- Left: CT. Right: PSMA PET, same axial level, [18F]PSMA-1007 tracer
- acquired on Siemens Biograph mCT Flow 20
- PET matrix 200×200, 4.1 mm in-plane voxel size
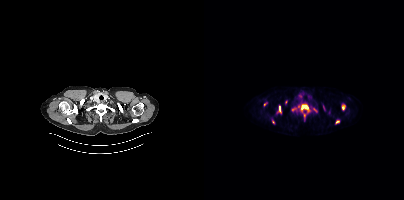
Findings: Coordinates are pixels of the whole 404×200 image, on the PET (right) panel. (showing 9 of 10 foci) PSMA-avid tumor lesion bounding boxes (x0, y0)-(x1, y1): (301, 105)-(308, 109) | (279, 106)-(281, 112) | (292, 107)-(295, 111) | (303, 114)-(305, 119) | (342, 105)-(344, 109). Small PSMA-avid foci (2 to 4 PET voxels across) near (center x, center y): (337, 122) | (286, 102) | (273, 122) | (264, 104).